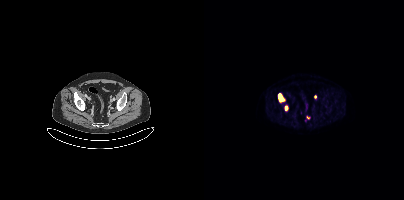
Paired axial CT (left) and PSMA PET (right), [18F]PSMA-1007 tracer.
Coordinates are pixels of the whole 404×200 image, on the PET (right) panel. PSMA-avid tumor lesion bounding boxes:
| # | x0 | y0 | x1 | y1 |
|---|---|---|---|---|
| 1 | 278 | 94 | 283 | 100 |
| 2 | 285 | 106 | 287 | 110 |
Small PSMA-avid focus (2 to 4 PET voxels across) near (center x, center y): (315, 96).